Paired axial CT (left) and PSMA PET (right), [18F]PSMA-1007 tracer. Slice position z = 496 mm. PET matrix 200×200, 4.1 mm in-plane voxel size. De-identified by setting a box covering the face to black before release.
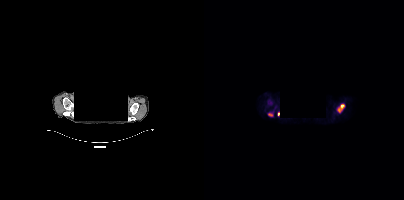
Coordinates are pixels of the whole 404×200 image, on the PET (right) panel. PSMA-avid tumor lesion bounding boxes (x1, y1, x2, y2): x1=338 y1=104 x2=344 y2=112; x1=268 y1=113 x2=272 y2=116. Small PSMA-avid focus (2 to 4 PET voxels across) near (center x, center y): (278, 113).